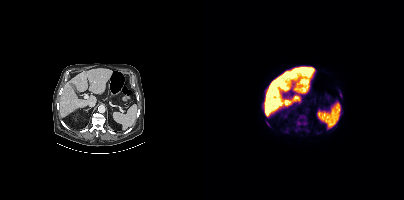
Coordinates are pixels of the whole 404×200 image, on the PET (right) panel. PSMA-avid tumor lesion bounding boxes (x0, y0)-(x1, y1): (296, 115)-(306, 126) | (266, 121)-(270, 126) | (295, 128)-(299, 131). Small PSMA-avid foci (2 to 4 PET voxels across) near (center x, center y): (266, 117) | (307, 130).